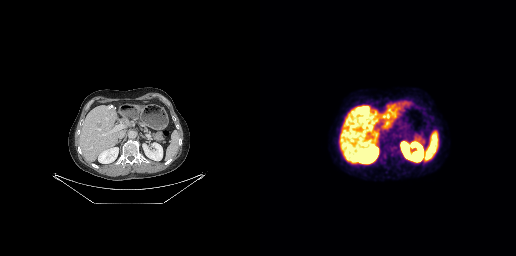
No PSMA-avid tumor lesions on this slice.